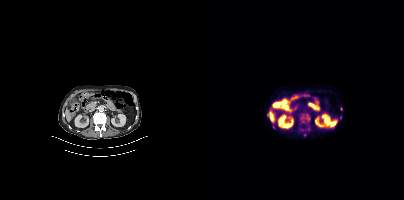
Coordinates are pixels of the whole 404×200 image, on the PET (right) panel. PSMA-avid tumor lesion bounding boxes (partial; 1 more focus not listed):
| # | x0 | y0 | x1 | y1 |
|---|---|---|---|---|
| 1 | 301 | 114 | 309 | 122 |
Small PSMA-avid foci (2 to 4 PET voxels across) near (center x, center y): (340, 117); (341, 108).
Paired axial CT (left) and PSMA PET (right), 18F-PSMA tracer. Slice position z = -596 mm. PET matrix 200×200, 4.1 mm in-plane voxel size.